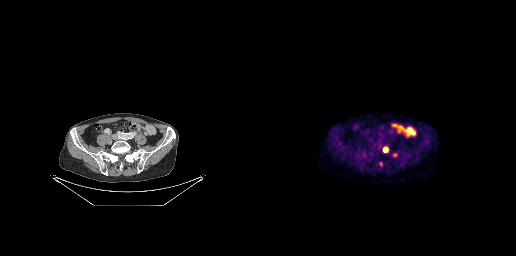
modality: PSMA PET/CT | tracer: [18F]PSMA-1007 | view: axial | PET matrix: 256×256
Coordinates are pixels of the whole 516×256 image, on the PET (right) panel. PSMA-avid tumor lesion bounding box (x1, y1, x2, y2): x1=383 y1=147 x2=388 y2=152. Small PSMA-avid foci (2 to 4 PET voxels across) near (center x, center y): (394, 155) / (381, 163).